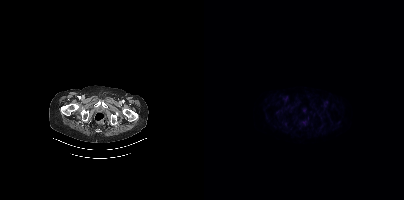
modality: PSMA PET/CT | tracer: 18F | view: axial
Negative for PSMA-avid disease on this slice.